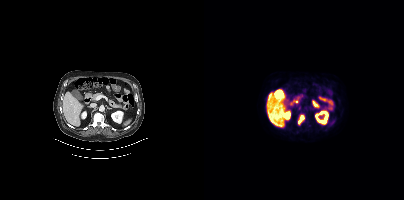
{"modality":"PSMA PET/CT","view":"axial","tracer":"18F","image_size":[404,200],"boxes_on":"pet_panel","coord_format":"x0,y0,x1,y1","lesion_bboxes":[[298,115,304,124]]}